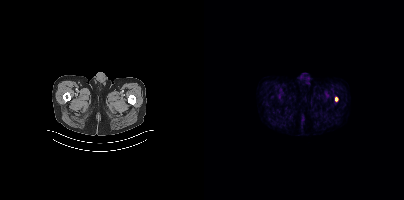
- Two-panel axial: CT | PSMA PET, 68Ga tracer
- acquired on Siemens Biograph mCT Flow 20
- slice 35 of 429
- PET matrix 200×200, 4.1 mm in-plane voxel size
Findings: Coordinates are pixels of the whole 404×200 image, on the PET (right) panel. Small PSMA-avid focus (2 to 4 PET voxels across) near (center x, center y): (336, 99).